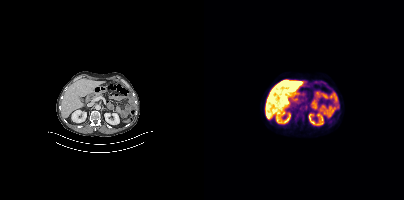
{"modality":"PSMA PET/CT","view":"axial","tracer":"18F","image_size":[404,200],"boxes_on":"pet_panel","coord_format":"x0,y0,x1,y1","psma_avid_lesions":false}